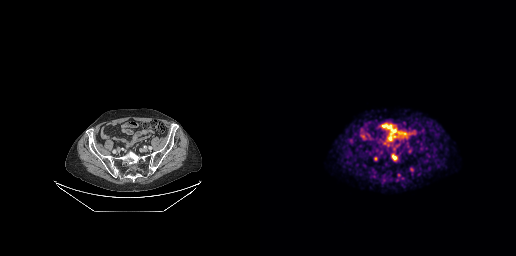
Left: CT. Right: PSMA PET, same axial level, 68Ga tracer. Slice 93 of 263. PET matrix 256×256, 2.7 mm in-plane voxel size. Coordinates are pixels of the whole 516×256 image, on the PET (right) panel. (showing 3 of 4 foci) PSMA-avid tumor lesion bounding box (x1, y1, x2, y2): x1=391 y1=153 x2=397 y2=161. Small PSMA-avid foci (2 to 4 PET voxels across) near (center x, center y): (410, 150); (375, 158).